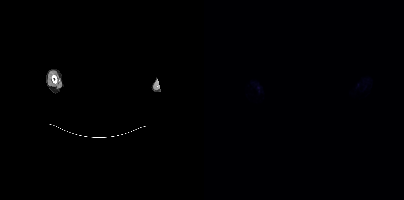
No tumor lesions annotated on this slice.
Privacy masking over the head, with the pixels inside a rectangle set to black.